Left: CT. Right: PSMA PET, same axial level, [68Ga]Ga-PSMA-11 tracer. PET matrix 200×200, 4.1 mm in-plane voxel size.
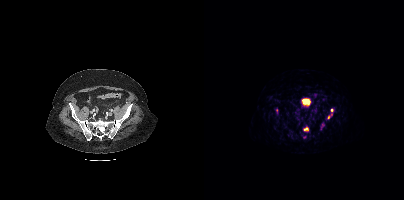
Coordinates are pixels of the whole 404×200 image, on the PET (right) panel. PSMA-avid tumor lesion bounding boxes:
| # | x0 | y0 | x1 | y1 |
|---|---|---|---|---|
| 1 | 327 | 108 | 333 | 119 |
| 2 | 303 | 127 | 308 | 130 |